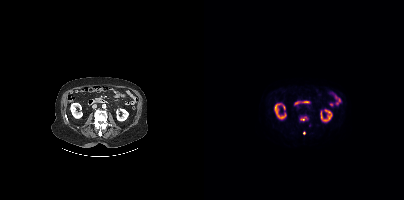
Two-panel axial: CT | PSMA PET, 18F tracer. Slice position z = -1244 mm. Only PSMA-avid lesion pieces thinner than 2 PET voxels on this slice (not listed).